Left: CT. Right: PSMA PET, same axial level, 18F-PSMA tracer. PET matrix 200×200, 4.1 mm in-plane voxel size.
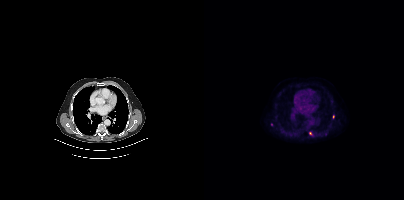
Coordinates are pixels of the whole 404×200 image, on the PET (right) panel. (showing 2 of 3 foci) Small PSMA-avid foci (2 to 4 PET voxels across) near (center x, center y): (310, 133), (333, 116).